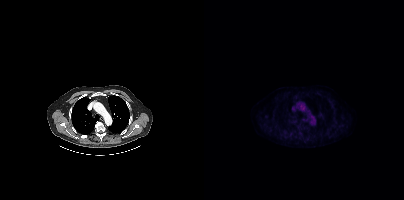
Technique: Left: CT. Right: PSMA PET, same axial level, 18F-PSMA tracer. acquired on Siemens Biograph mCT Flow 20. slice position z = -484 mm. PET matrix 200×200, 4.1 mm in-plane voxel size.
Findings: No tumor lesions annotated on this slice.